Technique: Paired axial CT (left) and PSMA PET (right), 18F tracer. PET matrix 200×200, 4.1 mm in-plane voxel size.
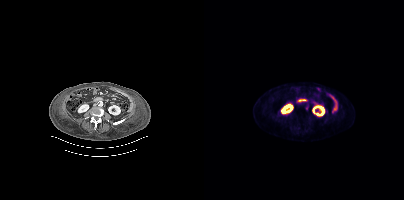
Findings: Coordinates are pixels of the whole 404×200 image, on the PET (right) panel. Small PSMA-avid focus (2 to 4 PET voxels across) near (center x, center y): (306, 108).